Two-panel axial: CT | PSMA PET, [68Ga]Ga-PSMA-11 tracer.
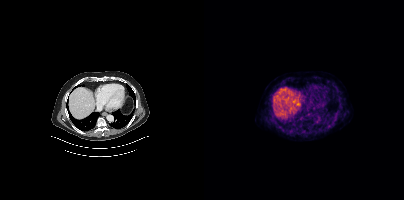
No PSMA-avid tumor lesions on this slice.